Paired axial CT (left) and PSMA PET (right), 18F tracer. Slice 91 of 263.
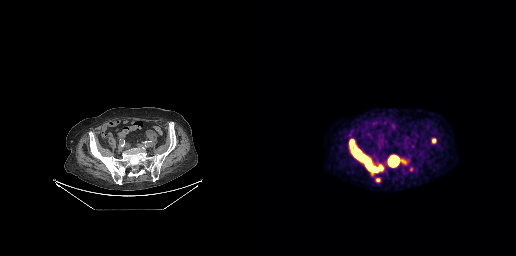
Coordinates are pixels of the whole 516×256 image, on the PET (right) panel. PSMA-avid tumor lesion bounding boxes (x0, y0)-(x1, y1): (349, 139)-(384, 175) | (387, 154)-(406, 167) | (432, 138)-(436, 143) | (376, 178)-(380, 182).